modality: PSMA PET/CT | tracer: [18F]PSMA-1007 | view: axial
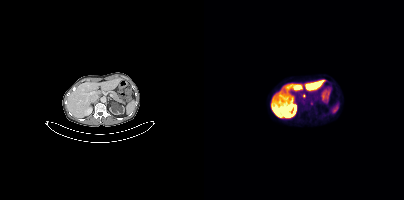
Coordinates are pixels of the whole 404×200 image, on the PET (right) panel. Small PSMA-avid focus (2 to 4 PET voxels across) near (center x, center y): (303, 95).